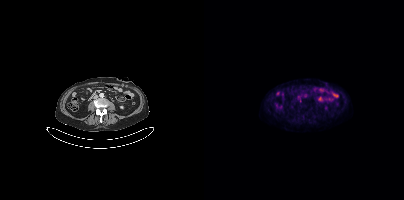
- Paired axial CT (left) and PSMA PET (right), 18F-PSMA tracer
Findings: No tumor lesions annotated on this slice.